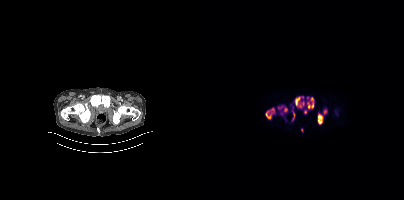
Technique: Left: CT. Right: PSMA PET, same axial level, 18F tracer. slice position z = -836 mm. PET matrix 200×200, 4.1 mm in-plane voxel size.
Findings: Coordinates are pixels of the whole 404×200 image, on the PET (right) panel. PSMA-avid tumor lesion bounding boxes (x0, y0)-(x1, y1): (265, 108)-(274, 119) / (295, 97)-(304, 107) / (318, 114)-(322, 124) / (278, 105)-(287, 112) / (308, 102)-(313, 108) / (293, 112)-(294, 119). Small PSMA-avid foci (2 to 4 PET voxels across) near (center x, center y): (312, 98) / (325, 111) / (301, 130) / (281, 113).